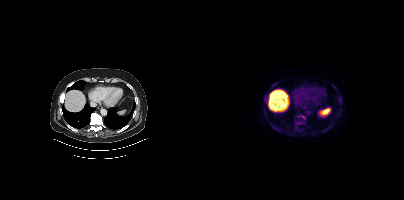
modality: PSMA PET/CT | tracer: 18F | view: axial
Coordinates are pixels of the whole 404×200 image, on the PET (right) panel. PSMA-avid tumor lesion bounding boxes (x1, y1, x2, y2): x1=294 y1=116 x2=303 y2=125 / x1=322 y1=128 x2=328 y2=133 / x1=274 y1=127 x2=278 y2=131 / x1=292 y1=128 x2=296 y2=132 / x1=272 y1=83 x2=276 y2=86 / x1=332 y1=85 x2=336 y2=89. Small PSMA-avid foci (2 to 4 PET voxels across) near (center x, center y): (265, 101) / (340, 100).